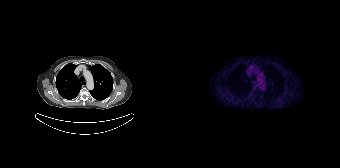
No PSMA-avid tumor lesions on this slice.